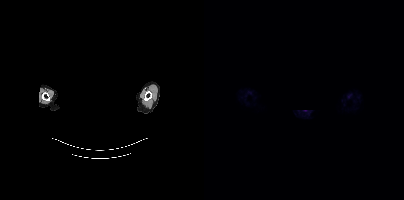
Technique: Paired axial CT (left) and PSMA PET (right), [68Ga]Ga-PSMA-11 tracer.
Note: Any black rectangle over the head is a privacy mask, not anatomy.
Findings: No tumor lesions annotated on this slice.